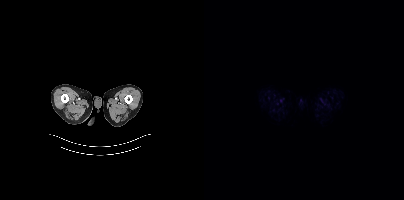
No PSMA-avid tumor lesions on this slice.